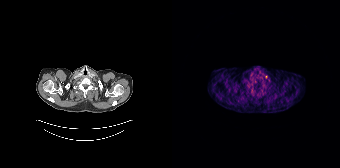
Left: CT. Right: PSMA PET, same axial level, 68Ga-PSMA tracer. Acquired on Siemens Biograph 64-4R TruePoint. Slice position z = -1007 mm. PET matrix 168×168, 4.1 mm in-plane voxel size. Coordinates are pixels of the whole 340×168 image, on the PET (right) panel. Small PSMA-avid focus (2 to 4 PET voxels across) near (center x, center y): (266, 76).